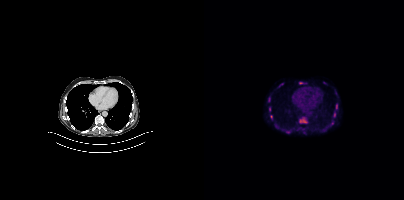
{"modality":"PSMA PET/CT","view":"axial","tracer":"18F-PSMA","image_size":[404,200],"boxes_on":"pet_panel","coord_format":"x0,y0,x1,y1","partial":true,"lesion_bboxes":[[299,117,307,123],[299,82,306,84],[333,112,335,117],[268,97,270,101],[336,104,337,109]],"small_foci_centers":[[269,107]]}